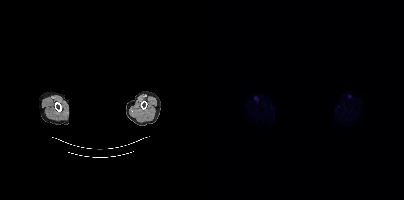
The face region was removed for patient privacy by blanking a rectangle over the head.
No tumor lesions annotated on this slice.